Technique: Two-panel axial: CT | PSMA PET, 18F tracer. acquired on Siemens Biograph mCT Flow 20. PET matrix 200×200, 4.1 mm in-plane voxel size.
Note: Any black rectangle over the head is a privacy mask, not anatomy.
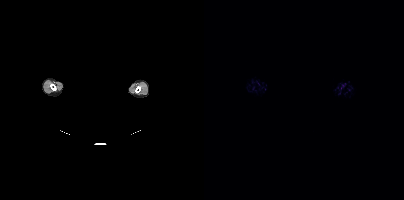
Findings: This slice has no annotated PSMA-avid lesion.